An anonymization step blacked out a rectangle over the head in this scan. Left: CT. Right: PSMA PET, same axial level, 18F tracer.
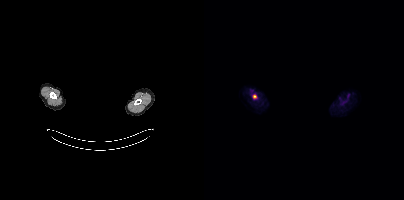
Coordinates are pixels of the whole 404×200 image, on the PET (right) panel. Small PSMA-avid focus (2 to 4 PET voxels across) near (center x, center y): (254, 96).